Some pixels were blanked for anonymization. Left: CT. Right: PSMA PET, same axial level, 18F-PSMA tracer. Slice 230 of 263. PET matrix 256×256, 2.7 mm in-plane voxel size.
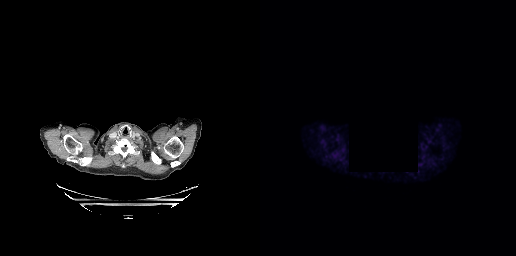
Negative for PSMA-avid disease on this slice.